- Paired axial CT (left) and PSMA PET (right), 18F-PSMA tracer
- acquired on Siemens Biograph mCT Flow 20
- slice position z = -108 mm
- PET matrix 200×200, 4.1 mm in-plane voxel size
- any black rectangle over the head is a privacy mask, not anatomy
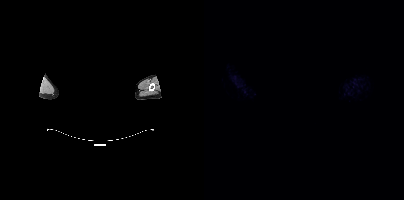
Findings: This slice has no annotated PSMA-avid lesion.